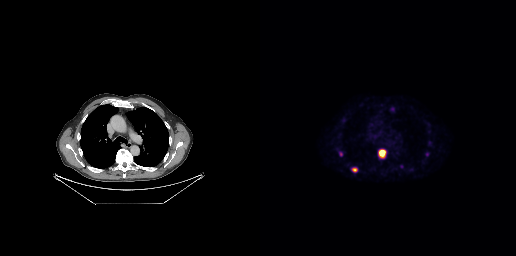
Technique: Two-panel axial: CT | PSMA PET, 18F-PSMA tracer. slice position z = -202 mm. PET matrix 256×256, 2.7 mm in-plane voxel size.
Findings: Coordinates are pixels of the whole 516×256 image, on the PET (right) panel. (showing 3 of 4 foci) PSMA-avid tumor lesion bounding boxes (x1, y1, x2, y2): x1=378 y1=149 x2=386 y2=158 / x1=351 y1=167 x2=357 y2=172. Small PSMA-avid focus (2 to 4 PET voxels across) near (center x, center y): (341, 154).